modality: PSMA PET/CT | tracer: 18F-PSMA | view: axial | PET matrix: 200×200
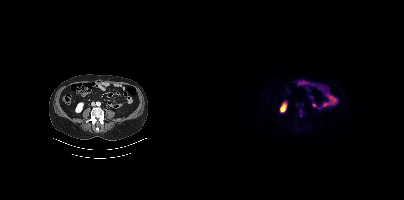
Coordinates are pixels of the whole 404×200 image, on the PET (right) panel. Small PSMA-avid foci (2 to 4 PET voxels across) near (center x, center y): (300, 110) | (300, 115).